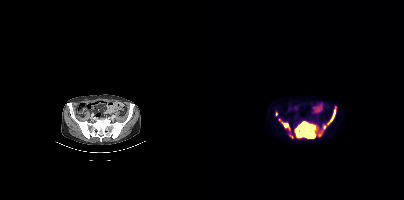
{"modality":"PSMA PET/CT","view":"axial","tracer":"18F-PSMA","image_size":[404,200],"boxes_on":"pet_panel","coord_format":"x0,y0,x1,y1","partial":true,"lesion_bboxes":[[295,122,316,138],[316,109,335,136],[279,119,290,130]],"small_foci_centers":[[291,136],[276,114]]}